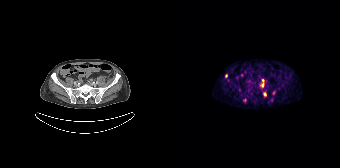
Paired axial CT (left) and PSMA PET (right), 68Ga tracer.
Coordinates are pixels of the whole 340×168 image, on the PET (right) panel. PSMA-avid tumor lesion bounding boxes (partial; 1 more focus not listed):
| # | x0 | y0 | x1 | y1 |
|---|---|---|---|---|
| 1 | 260 | 79 | 264 | 87 |
| 2 | 263 | 92 | 266 | 96 |
Small PSMA-avid foci (2 to 4 PET voxels across) near (center x, center y): (226, 75); (239, 89); (244, 99).